modality: PSMA PET/CT | tracer: 18F-PSMA | view: axial
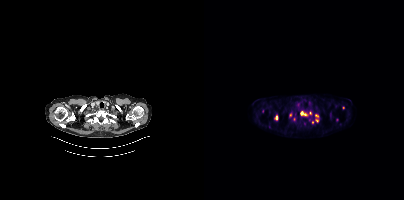
Coordinates are pixels of the whole 404×200 image, on the PET (right) panel. (showing 4 of 8 foci) PSMA-avid tumor lesion bounding box (x1, y1, x2, y2): x1=275 y1=115 x2=277 y2=120. Small PSMA-avid foci (2 to 4 PET voxels across) near (center x, center y): (301, 112) | (305, 115) | (290, 114).